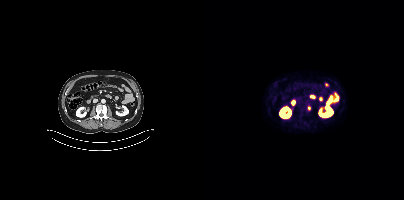
Coordinates are pixels of the whole 404×200 image, on the PET (right) panel. PSMA-avid tumor lesion bounding box (x0,y0,x1,y1): [308,106,310,110].
modality: PSMA PET/CT | tracer: 68Ga | view: axial | PET matrix: 200×200